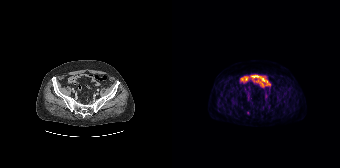
Left: CT. Right: PSMA PET, same axial level, [18F]PSMA-1007 tracer. PET matrix 168×168, 4.1 mm in-plane voxel size. Only PSMA-avid lesion pieces thinner than 2 PET voxels on this slice (not listed).